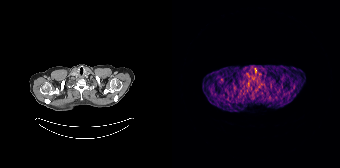
Two-panel axial: CT | PSMA PET, 68Ga-PSMA tracer. Slice 138 of 165. PET matrix 168×168, 4.1 mm in-plane voxel size. This slice has no annotated PSMA-avid lesion.